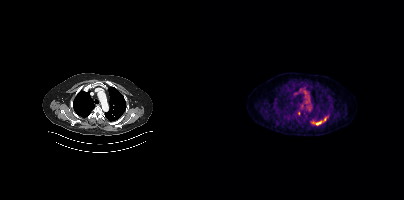
modality: PSMA PET/CT | tracer: 18F | view: axial | PET matrix: 200×200
Coordinates are pixels of the whole 404×200 image, on the PET (right) panel. (showing 2 of 3 foci) PSMA-avid tumor lesion bounding box (x0,y0,x1,y1): [313,121,321,125]. Small PSMA-avid focus (2 to 4 PET voxels across) near (center x, center y): (325, 118).